modality: PSMA PET/CT | tracer: 18F | view: axial | PET matrix: 200×200
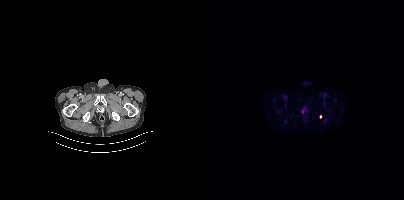
Coordinates are pixels of the whole 404×200 image, on the PET (right) panel. (showing 1 of 2 foci) Small PSMA-avid focus (2 to 4 PET voxels across) near (center x, center y): (320, 116).